Technique: Left: CT. Right: PSMA PET, same axial level, 68Ga-PSMA tracer.
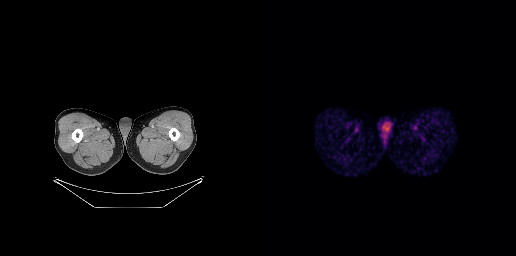
Findings: No PSMA-avid tumor lesions on this slice.